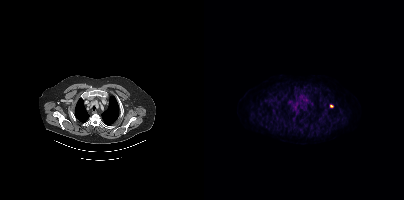
modality: PSMA PET/CT | tracer: [18F]PSMA-1007 | view: axial | PET matrix: 200×200
Coordinates are pixels of the whole 404×200 image, on the PET (right) panel. Small PSMA-avid focus (2 to 4 PET voxels across) near (center x, center y): (331, 106).